Two-panel axial: CT | PSMA PET, 18F tracer. Slice position z = -791 mm.
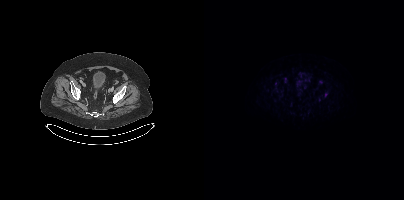
Coordinates are pixels of the whole 404×200 image, on the PET (right) panel. Small PSMA-avid focus (2 to 4 PET voxels across) near (center x, center y): (326, 94).